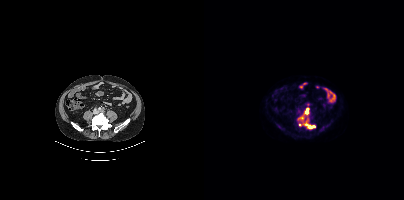
Coordinates are pixels of the whole 404×200 image, on the PET (right) panel. PSMA-avid tumor lesion bounding boxes (x0,y0,x1,y1): [303,120,315,129]; [298,108,309,119]. Small PSMA-avid focus (2 to 4 PET voxels across) near (center x, center y): (300, 124).